Two-panel axial: CT | PSMA PET, 18F-PSMA tracer. Acquired on Siemens Biograph mCT Flow 20. Slice 78 of 450.
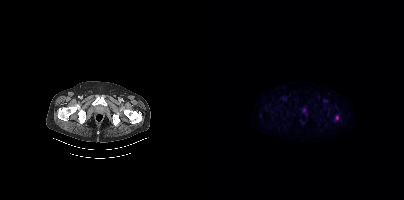
Coordinates are pixels of the whole 404×200 image, on the PET (right) panel. Small PSMA-avid focus (2 to 4 PET voxels across) near (center x, center y): (337, 117).